Technique: Two-panel axial: CT | PSMA PET, 18F-PSMA tracer. PET matrix 200×200, 4.1 mm in-plane voxel size.
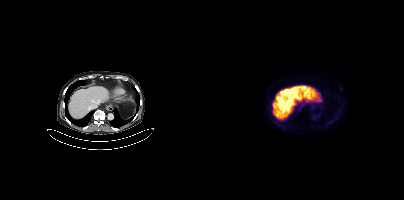
Findings: This slice has no annotated PSMA-avid lesion.